modality: PSMA PET/CT | tracer: [18F]PSMA-1007 | view: axial
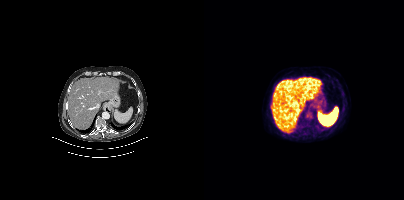
Coordinates are pixels of the whole 404×200 image, on the PET (right) panel. Small PSMA-avid focus (2 to 4 PET voxels across) near (center x, center y): (271, 107).